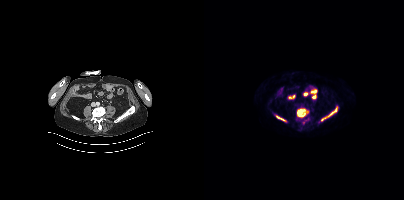
Coordinates are pixels of the whole 404×200 image, on the PET (right) panel. (showing 5 of 7 foci) PSMA-avid tumor lesion bounding boxes (x1, y1, x2, y2): x1=297 y1=110 x2=306 y2=116 | x1=325 y1=112 x2=333 y2=118 | x1=276 y1=115 x2=284 y2=120. Small PSMA-avid foci (2 to 4 PET voxels across) near (center x, center y): (335, 110) | (303, 122).